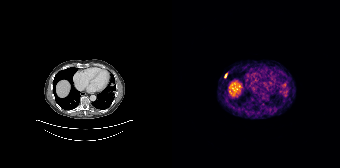
{"modality":"PSMA PET/CT","view":"axial","tracer":"68Ga-PSMA","image_size":[340,168],"boxes_on":"pet_panel","coord_format":"x0,y0,x1,y1","lesion_bboxes":[],"small_foci_centers":[[225,75]]}